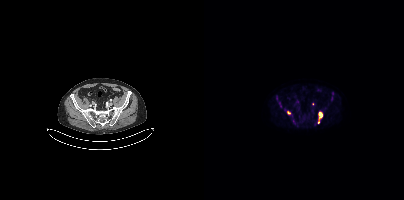
Coordinates are pixels of the whole 404×200 image, on the PET (right) panel. PSMA-avid tumor lesion bounding boxes (partial; 2 more foci not listed):
| # | x0 | y0 | x1 | y1 |
|---|---|---|---|---|
| 1 | 318 | 112 | 322 | 123 |
| 2 | 279 | 102 | 281 | 107 |
Two-panel axial: CT | PSMA PET, 18F tracer. Slice 95 of 403. PET matrix 200×200, 4.1 mm in-plane voxel size.